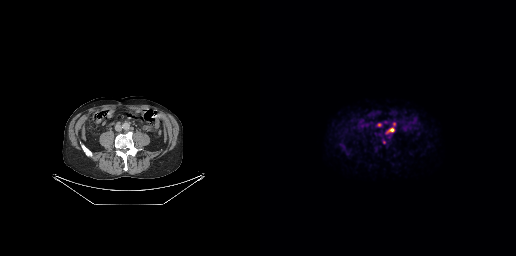
Left: CT. Right: PSMA PET, same axial level, [18F]PSMA-1007 tracer. Acquired on GE Discovery 690. Slice 107 of 263. PET matrix 256×256, 2.7 mm in-plane voxel size. Coordinates are pixels of the whole 516×256 image, on the PET (right) panel. (showing 3 of 4 foci) PSMA-avid tumor lesion bounding boxes (x0,y0,x1,y1): [385,123,395,134], [377,123,381,126]. Small PSMA-avid focus (2 to 4 PET voxels across) near (center x, center y): (384, 142).